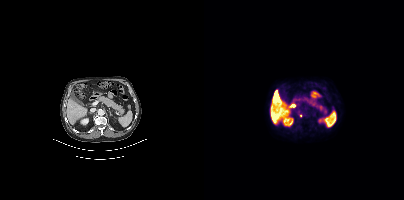
modality: PSMA PET/CT | tracer: 18F | view: axial
Coordinates are pixels of the whole 404×200 image, on the PET (right) panel. Small PSMA-avid focus (2 to 4 PET voxels across) near (center x, center y): (300, 115).